- Paired axial CT (left) and PSMA PET (right), 18F tracer
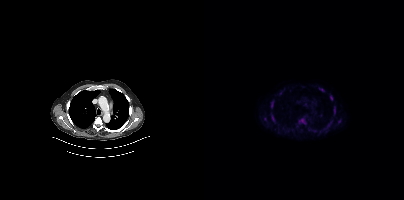
Findings: Coordinates are pixels of the whole 404×200 image, on the PET (right) panel. (showing 10 of 12 foci) PSMA-avid tumor lesion bounding boxes (x1, y1, x2, y2): x1=299 y1=118 x2=306 y2=124 | x1=271 y1=101 x2=273 y2=107 | x1=327 y1=121 x2=332 y2=127 | x1=334 y1=106 x2=335 y2=114 | x1=271 y1=115 x2=274 y2=121 | x1=330 y1=95 x2=332 y2=100 | x1=319 y1=88 x2=324 y2=91 | x1=338 y1=119 x2=340 y2=123. Small PSMA-avid foci (2 to 4 PET voxels across) near (center x, center y): (265, 119) | (280, 92).